modality: PSMA PET/CT | tracer: [18F]PSMA-1007 | view: axial | PET matrix: 200×200
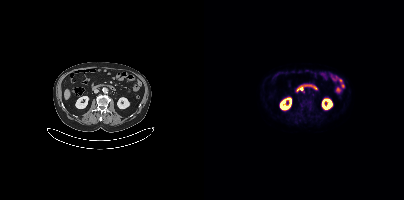
Negative for PSMA-avid disease on this slice.